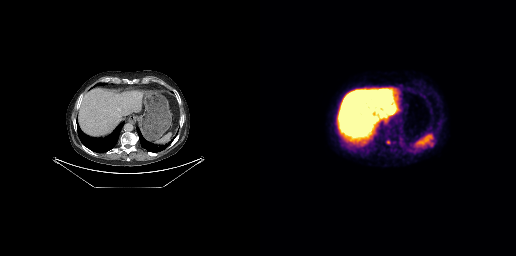
Coordinates are pixels of the whole 516×256 image, on the PET (right) panel. (showing 6 of 7 foci) PSMA-avid tumor lesion bounding boxes (x0, y0)-(x1, y1): (421, 143)-(432, 148); (351, 107)-(356, 112); (379, 89)-(383, 93). Small PSMA-avid foci (2 to 4 PET voxels across) near (center x, center y): (371, 94); (382, 103); (388, 142).